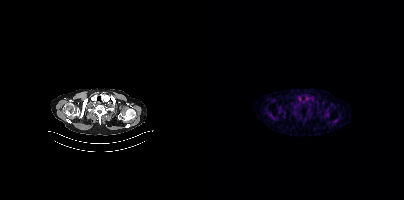
Findings: No tumor lesions annotated on this slice.
- Left: CT. Right: PSMA PET, same axial level, 68Ga tracer
- acquired on Siemens Biograph mCT Flow 20